Paired axial CT (left) and PSMA PET (right), 18F-PSMA tracer. Slice position z = -927 mm.
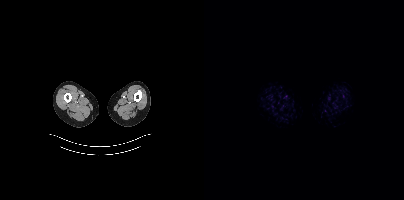
No tumor lesions annotated on this slice.